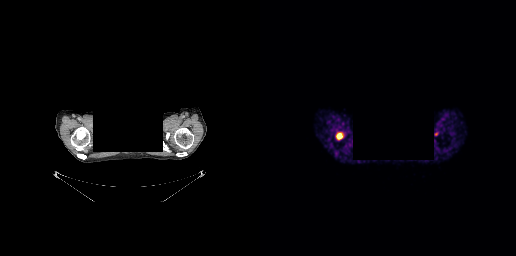
{"modality":"PSMA PET/CT","view":"axial","tracer":"68Ga","image_size":[516,256],"boxes_on":"pet_panel","coord_format":"x0,y0,x1,y1","redaction":"rectangular block over head set to black","lesion_bboxes":[[336,133,342,139]]}